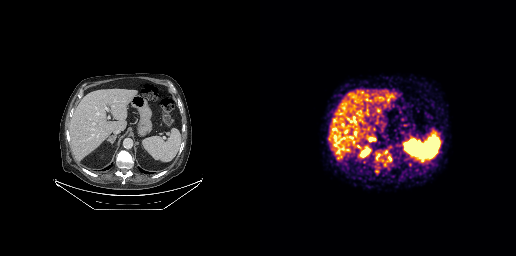
Technique: Left: CT. Right: PSMA PET, same axial level, 68Ga tracer. acquired on GE Discovery 690. slice 151 of 263. PET matrix 256×256, 2.7 mm in-plane voxel size.
Findings: Coordinates are pixels of the whole 516×256 image, on the PET (right) panel. (showing 4 of 6 foci) PSMA-avid tumor lesion bounding boxes (x0, y0)-(x1, y1): (386, 155)-(392, 161) | (376, 153)-(382, 160) | (384, 150)-(387, 154). Small PSMA-avid focus (2 to 4 PET voxels across) near (center x, center y): (384, 164).